- Left: CT. Right: PSMA PET, same axial level, [18F]PSMA-1007 tracer
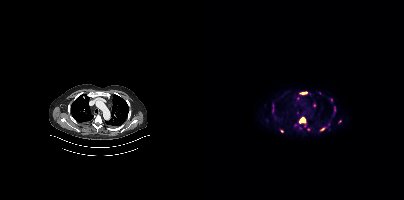
Findings: Coordinates are pixels of the whole 404×200 image, on the PET (right) panel. (showing 9 of 12 foci) PSMA-avid tumor lesion bounding boxes (x0, y0)-(x1, y1): (299, 117)-(306, 123); (300, 91)-(307, 94); (320, 127)-(325, 131); (330, 98)-(332, 102); (334, 106)-(335, 110). Small PSMA-avid foci (2 to 4 PET voxels across) near (center x, center y): (282, 131); (319, 93); (340, 121); (308, 129).